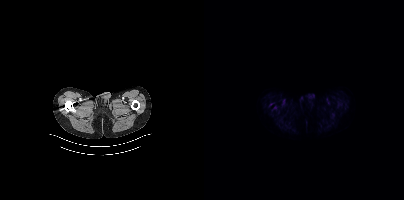
No tumor lesions annotated on this slice.